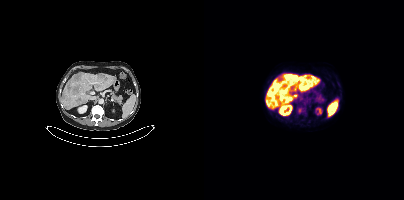
Left: CT. Right: PSMA PET, same axial level, [18F]PSMA-1007 tracer.
Coordinates are pixels of the whole 404×200 image, on the PET (right) panel. PSMA-avid tumor lesion bounding boxes:
| # | x0 | y0 | x1 | y1 |
|---|---|---|---|---|
| 1 | 295 | 75 | 306 | 81 |
| 2 | 274 | 83 | 280 | 90 |
| 3 | 301 | 84 | 305 | 89 |
| 4 | 298 | 108 | 302 | 112 |
Small PSMA-avid focus (2 to 4 PET voxels across) near (center x, center y): (301, 98).